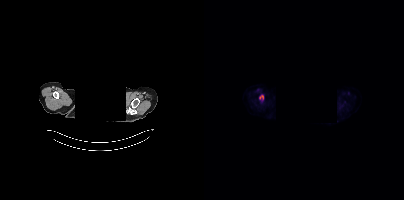
Technique: Paired axial CT (left) and PSMA PET (right), 18F tracer. acquired on Siemens Biograph mCT Flow 20.
Note: Facial anatomy redacted by setting a rectangular region of the head to black.
Findings: Coordinates are pixels of the whole 404×200 image, on the PET (right) panel. PSMA-avid tumor lesion bounding box (x0,y0,x1,y1): [259,95,263,99].